- Left: CT. Right: PSMA PET, same axial level, [68Ga]Ga-PSMA-11 tracer
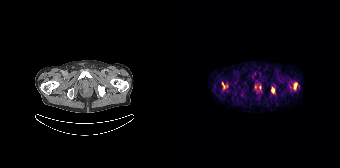
Findings: Coordinates are pixels of the whole 340×168 image, on the PET (right) panel. (showing 4 of 5 foci) PSMA-avid tumor lesion bounding boxes (x1, y1, x2, y2): x1=222 y1=82 x2=228 y2=89 | x1=294 y1=83 x2=297 y2=88 | x1=271 y1=87 x2=274 y2=92. Small PSMA-avid focus (2 to 4 PET voxels across) near (center x, center y): (259, 88).